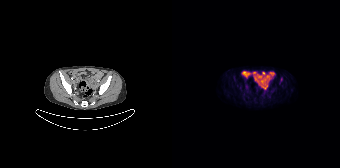
{"modality":"PSMA PET/CT","view":"axial","tracer":"18F","image_size":[340,168],"boxes_on":"pet_panel","coord_format":"x0,y0,x1,y1","psma_avid_lesions":false}